Two-panel axial: CT | PSMA PET, 18F tracer. Slice position z = -1460 mm. PET matrix 200×200, 4.1 mm in-plane voxel size.
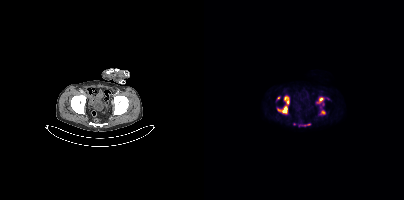
Coordinates are pixels of the whole 404×200 image, on the PET (right) panel. (showing 6 of 7 foci) PSMA-avid tumor lesion bounding boxes (x1, y1, x2, y2): x1=277 y1=95 x2=289 y2=114 | x1=316 y1=97 x2=323 y2=103 | x1=320 y1=110 x2=325 y2=114 | x1=277 y1=96 x2=280 y2=100 | x1=304 y1=124 x2=310 y2=125. Small PSMA-avid focus (2 to 4 PET voxels across) near (center x, center y): (294, 123).